Paired axial CT (left) and PSMA PET (right), [18F]PSMA-1007 tracer. PET matrix 200×200, 4.1 mm in-plane voxel size.
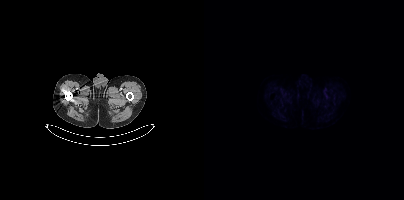
No PSMA-avid tumor lesions on this slice.